Left: CT. Right: PSMA PET, same axial level, [68Ga]Ga-PSMA-11 tracer. Acquired on Siemens Biograph 64-4R TruePoint. Slice position z = -848 mm. PET matrix 168×168, 4.1 mm in-plane voxel size.
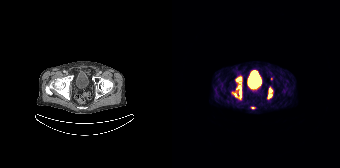
Coordinates are pixels of the whole 340×168 image, on the PET (right) panel. PSMA-avid tumor lesion bounding boxes (partial; 1 more focus not listed):
| # | x0 | y0 | x1 | y1 |
|---|---|---|---|---|
| 1 | 236 | 85 | 241 | 97 |
| 2 | 268 | 89 | 272 | 98 |
| 3 | 236 | 77 | 241 | 82 |
| 4 | 234 | 92 | 236 | 96 |
Small PSMA-avid focus (2 to 4 PET voxels across) near (center x, center y): (252, 107).